Left: CT. Right: PSMA PET, same axial level, 18F-PSMA tracer. PET matrix 200×200, 4.1 mm in-plane voxel size.
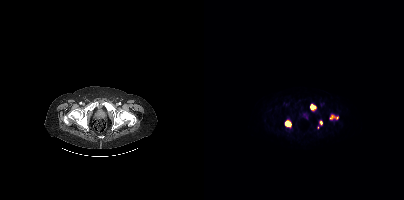
Coordinates are pixels of the whole 404×200 image, on the PET (right) panel. (showing 4 of 5 foci) PSMA-avid tumor lesion bounding boxes (x1, y1, x2, y2): x1=310 y1=104 x2=316 y2=110 / x1=285 y1=121 x2=291 y2=126 / x1=330 y1=115 x2=338 y2=119. Small PSMA-avid focus (2 to 4 PET voxels across) near (center x, center y): (320, 122).